Two-panel axial: CT | PSMA PET, [18F]PSMA-1007 tracer. Slice position z = -624 mm. PET matrix 200×200, 4.1 mm in-plane voxel size.
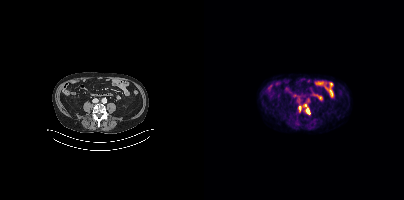
Coordinates are pixels of the whole 404×200 image, on the PET (right) panel. PSMA-avid tumor lesion bounding boxes (x1, y1, x2, y2): x1=303 y1=104 x2=310 y2=114 | x1=298 y1=105 x2=301 y2=112.